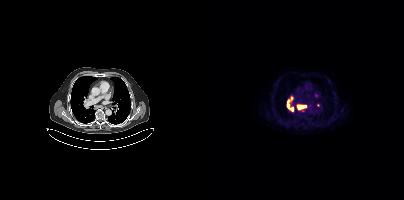
Coordinates are pixels of the whole 404×200 image, on the PET (right) panel. PSMA-avid tumor lesion bounding box (x0, y0)-(x1, y1): (297, 105)-(305, 109).
modality: PSMA PET/CT | tracer: 18F-PSMA | view: axial | PET matrix: 200×200